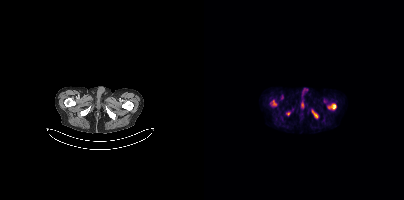
Paired axial CT (left) and PSMA PET (right), 18F tracer. Acquired on Siemens Biograph mCT Flow 20. Slice 30 of 373. Coordinates are pixels of the whole 404×200 image, on the PET (right) panel. PSMA-avid tumor lesion bounding boxes (x1, y1, x2, y2): x1=328 y1=104 x2=336 y2=109; x1=272 y1=100 x2=276 y2=105; x1=312 y1=110 x2=317 y2=117. Small PSMA-avid focus (2 to 4 PET voxels across) near (center x, center y): (287, 113).